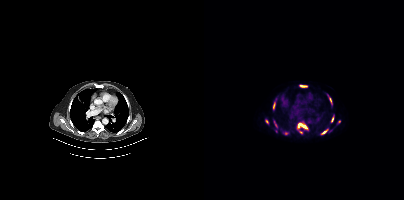
Coordinates are pixels of the whole 404×200 image, on the PET (right) panel. (showing 6 of 10 foci) PSMA-avid tumor lesion bounding boxes (x1, y1, x2, y2): x1=298 y1=123 x2=307 y2=128; x1=321 y1=129 x2=327 y2=134; x1=331 y1=117 x2=333 y2=121. Small PSMA-avid foci (2 to 4 PET voxels across) near (center x, center y): (273, 106); (330, 99); (266, 121).